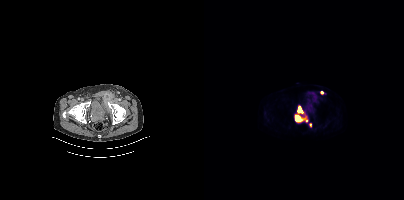
modality: PSMA PET/CT | tracer: 18F | view: axial | PET matrix: 200×200
Coordinates are pixels of the whole 404×200 image, on the PET (right) panel. (showing 3 of 4 foci) PSMA-avid tumor lesion bounding box (x1, y1, x2, y2): x1=295 y1=106 x2=303 y2=121. Small PSMA-avid foci (2 to 4 PET voxels across) near (center x, center y): (321, 92); (306, 120).